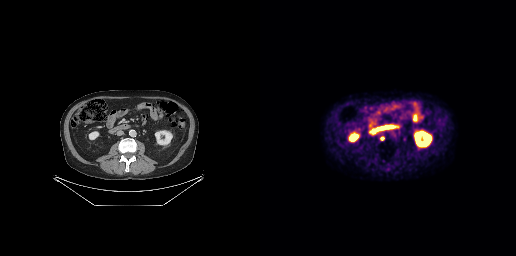
- Left: CT. Right: PSMA PET, same axial level, 18F-PSMA tracer
- slice position z = -459 mm
- PET matrix 256×256, 2.7 mm in-plane voxel size
Findings: Coordinates are pixels of the whole 516×256 image, on the PET (right) panel. Small PSMA-avid focus (2 to 4 PET voxels across) near (center x, center y): (382, 138).